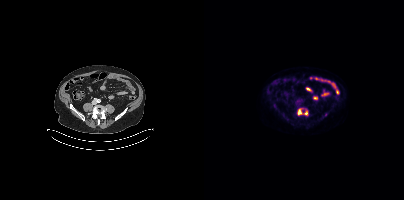
modality: PSMA PET/CT | tracer: 18F-PSMA | view: axial | PET matrix: 200×200
Coordinates are pixels of the whole 404×200 image, on the PET (right) panel. PSMA-avid tumor lesion bounding box (x0, y0)-(x1, y1): (297, 108)-(307, 115). Small PSMA-avid focus (2 to 4 PET voxels across) near (center x, center y): (326, 114).